modality: PSMA PET/CT | tracer: 18F-PSMA | view: axial | PET matrix: 200×200
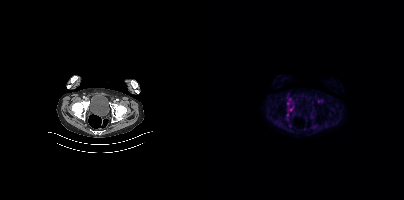
No PSMA-avid tumor lesions on this slice.